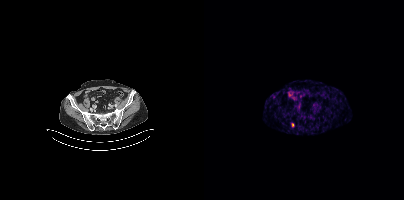
modality: PSMA PET/CT | tracer: 68Ga-PSMA | view: axial | PET matrix: 200×200
Coordinates are pixels of the whole 404×200 image, on the PET (right) panel. Small PSMA-avid focus (2 to 4 PET voxels across) near (center x, center y): (292, 125).